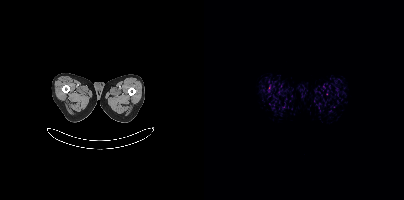
Left: CT. Right: PSMA PET, same axial level, 18F tracer. Acquired on Siemens Biograph mCT Flow 20. PET matrix 200×200, 4.1 mm in-plane voxel size. Only PSMA-avid lesion pieces thinner than 2 PET voxels on this slice (not listed).